modality: PSMA PET/CT | tracer: 18F-PSMA | view: axial
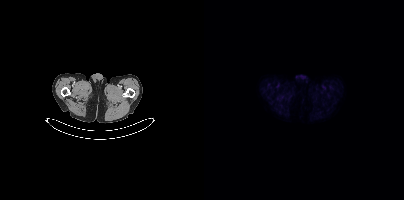
Negative for PSMA-avid disease on this slice.